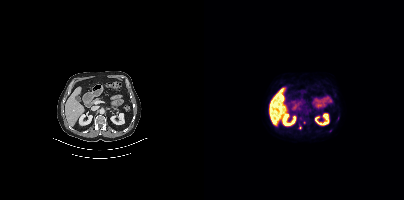
modality: PSMA PET/CT | tracer: [18F]PSMA-1007 | view: axial | PET matrix: 200×200
Coordinates are pixels of the whole 404×200 image, on the PET (right) panel. (showing 1 of 2 foci) Small PSMA-avid focus (2 to 4 PET voxels across) near (center x, center y): (300, 127).